Paired axial CT (left) and PSMA PET (right), 18F tracer. PET matrix 200×200, 4.1 mm in-plane voxel size.
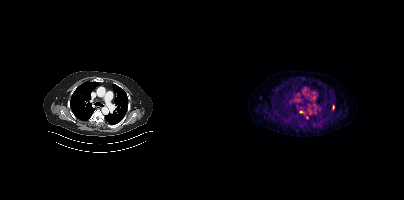
Coordinates are pixels of the whole 404×200 image, on the PET (right) panel. (showing 3 of 4 foci) PSMA-avid tumor lesion bounding box (x1, y1, x2, y2): x1=332 y1=105 x2=334 y2=109. Small PSMA-avid foci (2 to 4 PET voxels across) near (center x, center y): (301, 111) / (260, 97).